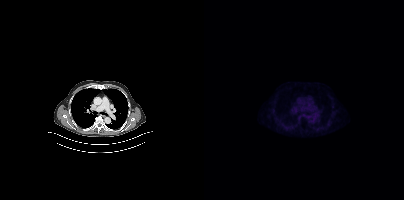
Findings: Negative for PSMA-avid disease on this slice.
- Paired axial CT (left) and PSMA PET (right), [18F]PSMA-1007 tracer